- Paired axial CT (left) and PSMA PET (right), 18F-PSMA tracer
- acquired on GE Discovery 690
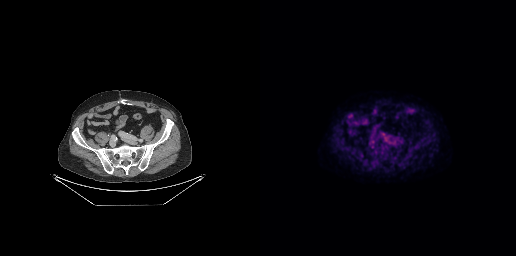
Findings: This slice has no annotated PSMA-avid lesion.